- Left: CT. Right: PSMA PET, same axial level, [18F]PSMA-1007 tracer
- slice 105 of 165
- PET matrix 168×168, 4.1 mm in-plane voxel size
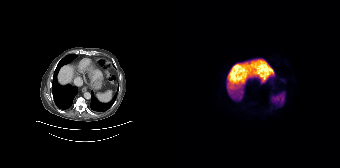
Findings: No PSMA-avid tumor lesions on this slice.